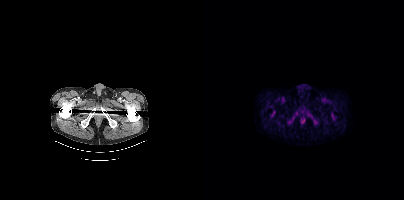
Negative for PSMA-avid disease on this slice.